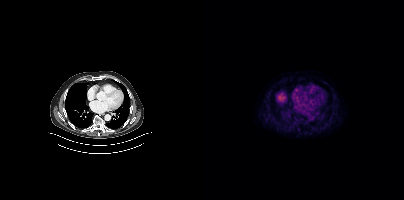
{"modality":"PSMA PET/CT","view":"axial","tracer":"18F-PSMA","image_size":[404,200],"boxes_on":"pet_panel","coord_format":"x0,y0,x1,y1","partial":true,"lesion_bboxes":[]}